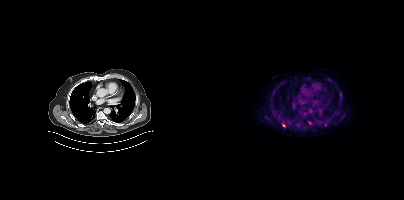
Findings: Coordinates are pixels of the whole 404×200 image, on the PET (right) panel. (showing 4 of 5 foci) Small PSMA-avid foci (2 to 4 PET voxels across) near (center x, center y): (309, 122), (283, 125), (340, 94), (325, 124).
Technique: Left: CT. Right: PSMA PET, same axial level, 18F-PSMA tracer. acquired on Siemens Biograph mCT Flow 20.